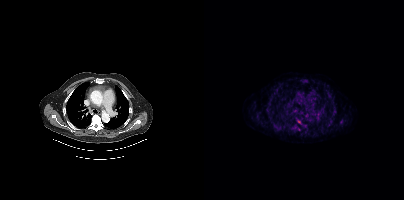
Coordinates are pixels of the whole 404×200 image, on the PET (right) panel. (showing 1 of 2 foci) Small PSMA-avid focus (2 to 4 PET voxels across) near (center x, center y): (298, 121).